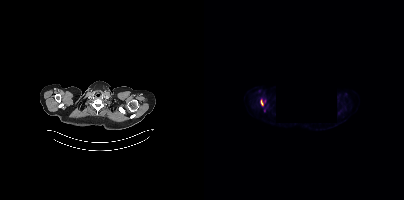
- Two-panel axial: CT | PSMA PET, 18F-PSMA tracer
- acquired on Siemens Biograph mCT Flow 20
- slice 337 of 389
- PET matrix 200×200, 4.1 mm in-plane voxel size
- a black rectangle in this scan is a privacy mask, not anatomy
Findings: Coordinates are pixels of the whole 404×200 image, on the PET (right) panel. (showing 1 of 2 foci) PSMA-avid tumor lesion bounding box (x1, y1, x2, y2): x1=260 y1=99 x2=263 y2=105.